Technique: Left: CT. Right: PSMA PET, same axial level, 68Ga-PSMA tracer. PET matrix 200×200, 4.1 mm in-plane voxel size.
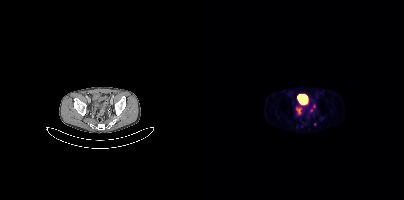
Findings: Coordinates are pixels of the whole 404×200 image, on the PET (right) panel. PSMA-avid tumor lesion bounding box (x1, y1, x2, y2): x1=296 y1=107 x2=301 y2=114. Small PSMA-avid foci (2 to 4 PET voxels across) near (center x, center y): (310, 112); (313, 106); (314, 124).